Paired axial CT (left) and PSMA PET (right), 18F tracer. PET matrix 200×200, 4.1 mm in-plane voxel size.
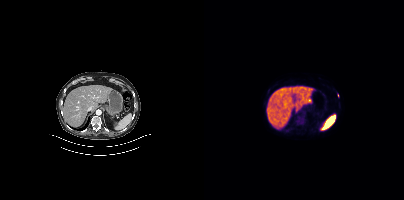
Only PSMA-avid lesion pieces thinner than 2 PET voxels on this slice (not listed).